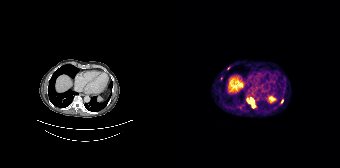
Coordinates are pixels of the whole 340×168 image, on the PET (right) panel. PSMA-avid tumor lesion bounding box (x1, y1, x2, y2): x1=250 y1=98 x2=255 y2=108. Small PSMA-avid foci (2 to 4 PET voxels across) near (center x, center y): (228, 68); (282, 101); (247, 99).
modality: PSMA PET/CT | tracer: [68Ga]Ga-PSMA-11 | view: axial